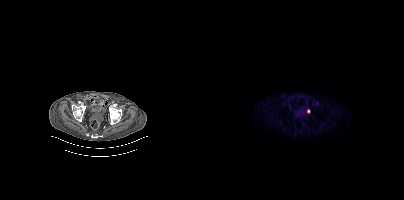
{"image_size":[404,200],"boxes_on":"pet_panel","coord_format":"x0,y0,x1,y1","partial":true,"lesion_bboxes":[],"modality":"PSMA PET/CT","view":"axial","tracer":"18F"}